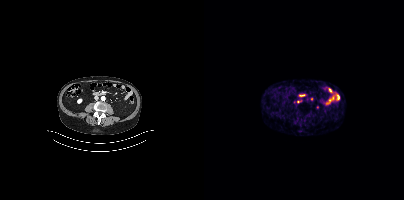
Coordinates are pixels of the whole 404×200 image, on the PET (right) panel. Small PSMA-avid foci (2 to 4 PET voxels across) near (center x, center y): (311, 99), (300, 101).